modality: PSMA PET/CT | tracer: 68Ga-PSMA | view: axial | PET matrix: 256×256
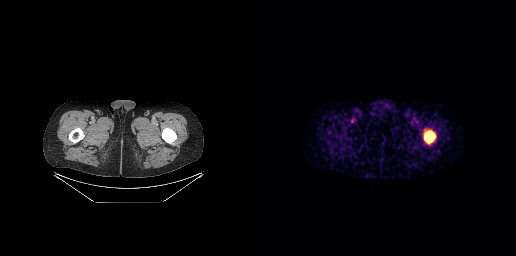
Coordinates are pixels of the whole 516×256 image, on the PET (right) panel. PSMA-avid tumor lesion bounding box (x0,y0,x1,y1): [424,131,435,143].